Technique: Two-panel axial: CT | PSMA PET, 18F tracer. slice position z = -862 mm. PET matrix 200×200, 4.1 mm in-plane voxel size.
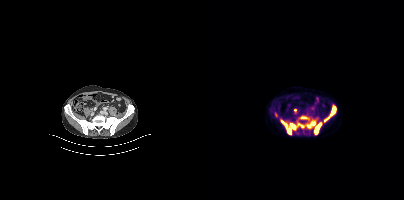
Findings: Coordinates are pixels of the whole 404×200 image, on the PET (right) panel. PSMA-avid tumor lesion bounding boxes (x1, y1, x2, y2): x1=281 y1=120 x2=304 y2=134; x1=314 y1=122 x2=321 y2=134; x1=324 y1=106 x2=335 y2=121; x1=306 y1=121 x2=315 y2=128; x1=301 y1=116 x2=307 y2=118. Small PSMA-avid focus (2 to 4 PET voxels across) near (center x, center y): (295, 110).